Two-panel axial: CT | PSMA PET, 68Ga tracer. PET matrix 200×200, 4.1 mm in-plane voxel size.
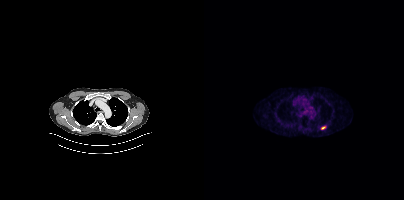
Coordinates are pixels of the whole 404×200 image, on the PET (right) panel. PSMA-avid tumor lesion bounding boxes:
| # | x0 | y0 | x1 | y1 |
|---|---|---|---|---|
| 1 | 321 | 126 | 325 | 129 |